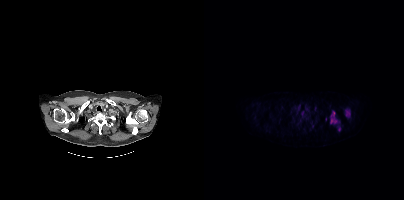
- Left: CT. Right: PSMA PET, same axial level, 18F tracer
- PET matrix 200×200, 4.1 mm in-plane voxel size
Findings: Coordinates are pixels of the whole 404×200 image, on the PET (right) panel. (showing 5 of 6 foci) PSMA-avid tumor lesion bounding boxes (x0, y0)-(x1, y1): (345, 110)-(350, 115) / (331, 118)-(336, 122) / (338, 125)-(340, 130). Small PSMA-avid foci (2 to 4 PET voxels across) near (center x, center y): (302, 113) / (312, 125).